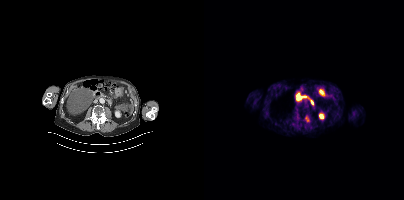
Coordinates are pixels of the whole 404×200 image, on the PET (right) panel. PSMA-avid tumor lesion bounding box (x0, y0)-(x1, y1): (305, 116)-(309, 121).
modality: PSMA PET/CT | tracer: 18F | view: axial